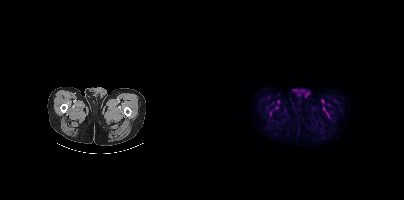
No tumor lesions annotated on this slice.